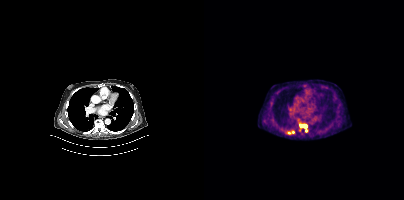
{"modality":"PSMA PET/CT","view":"axial","tracer":"18F-PSMA","image_size":[404,200],"boxes_on":"pet_panel","coord_format":"x0,y0,x1,y1","lesion_bboxes":[[300,124,307,131],[287,131,294,134]]}